- Two-panel axial: CT | PSMA PET, 18F tracer
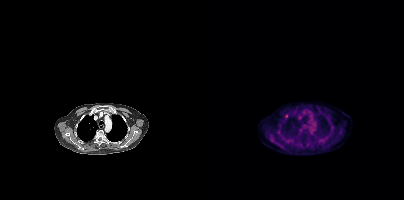
Findings: Coordinates are pixels of the whole 404×200 image, on the PET (right) panel. PSMA-avid tumor lesion bounding box (x0,y0,x1,y1): [320,139,324,142]. Small PSMA-avid focus (2 to 4 PET voxels across) near (center x, center y): (286, 115).